Left: CT. Right: PSMA PET, same axial level, 68Ga tracer. PET matrix 200×200, 4.1 mm in-plane voxel size.
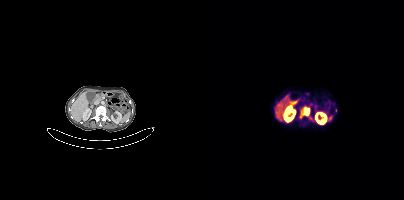
Coordinates are pixels of the whole 404×200 image, on the PET (right) panel. PSMA-avid tumor lesion bounding boxes (partial; 2 more foci not listed):
| # | x0 | y0 | x1 | y1 |
|---|---|---|---|---|
| 1 | 301 | 107 | 309 | 115 |
Small PSMA-avid focus (2 to 4 PET voxels across) near (center x, center y): (275, 107).